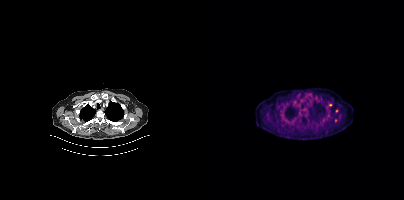
{"modality":"PSMA PET/CT","view":"axial","tracer":"18F","image_size":[404,200],"boxes_on":"pet_panel","coord_format":"x0,y0,x1,y1","partial":true,"lesion_bboxes":[],"small_foci_centers":[[330,104]]}